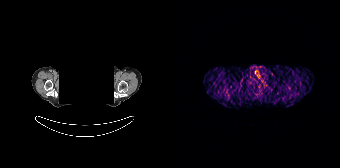
- the head region is masked for de-identification
- Two-panel axial: CT | PSMA PET, 68Ga-PSMA tracer
Findings: No PSMA-avid tumor lesions on this slice.